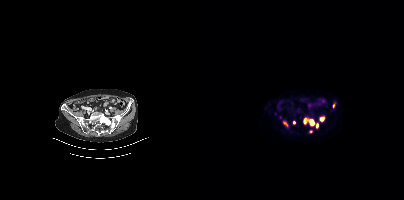
modality: PSMA PET/CT | tracer: [68Ga]Ga-PSMA-11 | view: axial
Coordinates are pixels of the whole 404×200 image, on the PET (right) panel. PSMA-avid tumor lesion bounding boxes (x1, y1, x2, y2): x1=303 y1=118 x2=314 y2=124 / x1=320 y1=117 x2=324 y2=121 / x1=284 y1=122 x2=288 y2=126 / x1=316 y1=123 x2=318 y2=127. Small PSMA-avid foci (2 to 4 PET voxels across) near (center x, center y): (294, 122) / (333, 106) / (310, 131).